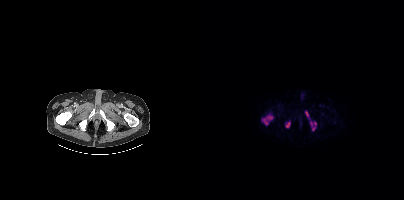
Coordinates are pixels of the whole 404×200 image, on the PET (right) panel. PSMA-avid tumor lesion bounding boxes (x0, y0)-(x1, y1): (262, 114)-(272, 124) / (286, 122)-(290, 127) / (305, 111)-(308, 116). Small PSMA-avid foci (2 to 4 PET voxels across) near (center x, center y): (313, 128) / (311, 123) / (315, 123).